Technique: Paired axial CT (left) and PSMA PET (right), 18F tracer. slice position z = -651 mm. PET matrix 200×200, 4.1 mm in-plane voxel size.
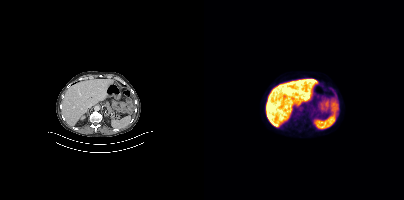
Findings: No tumor lesions annotated on this slice.